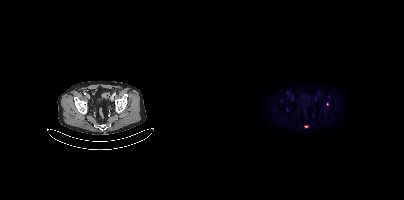
Findings: Coordinates are pixels of the whole 404×200 image, on the PET (right) panel. (showing 1 of 3 foci) Small PSMA-avid focus (2 to 4 PET voxels across) near (center x, center y): (327, 104).
- Two-panel axial: CT | PSMA PET, 18F-PSMA tracer
- PET matrix 200×200, 4.1 mm in-plane voxel size